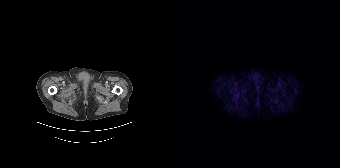
Two-panel axial: CT | PSMA PET, 68Ga tracer. PET matrix 168×168, 4.1 mm in-plane voxel size. This slice has no annotated PSMA-avid lesion.